Technique: Left: CT. Right: PSMA PET, same axial level, 18F tracer.
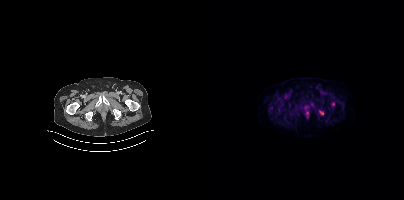
Findings: Coordinates are pixels of the whole 404×200 image, on the PET (right) panel. PSMA-avid tumor lesion bounding box (x0, y0)-(x1, y1): (331, 102)-(334, 106). Small PSMA-avid focus (2 to 4 PET voxels across) near (center x, center y): (321, 113).